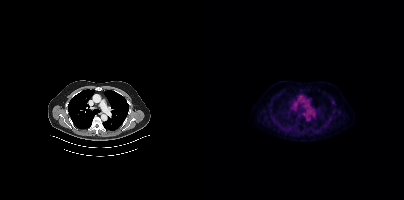
Coordinates are pixels of the whole 404×200 image, on the PET (right) panel. Small PSMA-avid focus (2 to 4 PET voxels across) near (center x, center y): (332, 102). Left: CT. Right: PSMA PET, same axial level, 18F tracer. Acquired on Siemens Biograph mCT Flow 20. Slice position z = -1155 mm. PET matrix 200×200, 4.1 mm in-plane voxel size.